A rectangle over the head was blacked out to remove identifiable facial features.
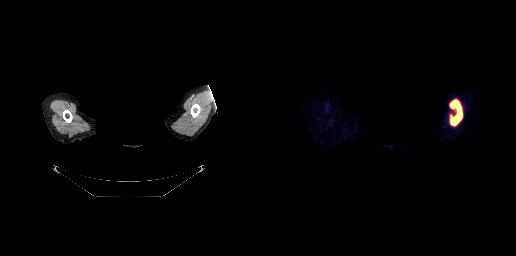
Coordinates are pixels of the whole 516×256 image, on the PET (right) panel. PSMA-avid tumor lesion bounding box (x1, y1, x2, y2): x1=450 y1=99 x2=462 y2=125.